Technique: Left: CT. Right: PSMA PET, same axial level, 18F tracer. slice position z = -696 mm.
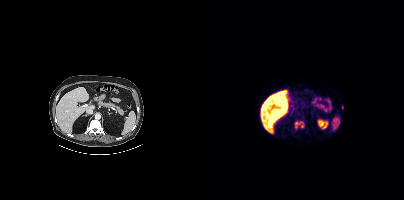
Findings: Coordinates are pixels of the whole 404×200 image, on the PET (right) panel. PSMA-avid tumor lesion bounding box (x0, y0)-(x1, y1): (295, 121)-(304, 130). Small PSMA-avid focus (2 to 4 PET voxels across) near (center x, center y): (342, 107).